modality: PSMA PET/CT | tracer: 18F-PSMA | view: axial | PET matrix: 200×200
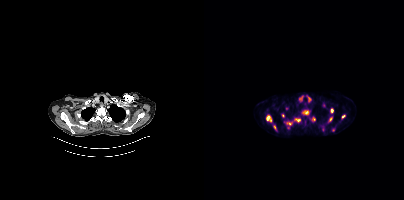
Coordinates are pixels of the whole 404×200 image, on the PET (right) panel. (showing 10 of 11 foci) PSMA-avid tumor lesion bounding boxes (x0, y0)-(x1, y1): (284, 118)-(300, 128); (266, 114)-(272, 122); (302, 110)-(308, 114); (273, 125)-(276, 130); (330, 108)-(333, 112); (329, 117)-(332, 121). Small PSMA-avid foci (2 to 4 PET voxels across) near (center x, center y): (313, 118); (283, 115); (343, 116); (286, 108).